- Left: CT. Right: PSMA PET, same axial level, 68Ga-PSMA tracer
- acquired on Siemens Biograph mCT Flow 20
- PET matrix 200×200, 4.1 mm in-plane voxel size
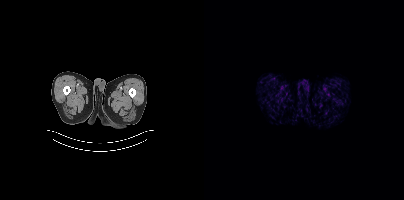
Findings: No tumor lesions annotated on this slice.